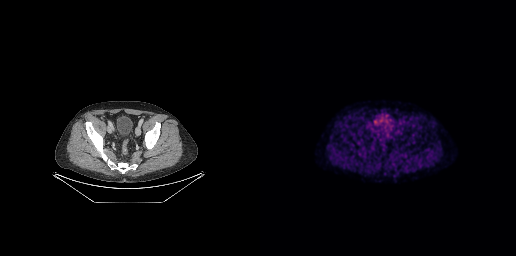
Paired axial CT (left) and PSMA PET (right), 18F-PSMA tracer. Acquired on GE Discovery 690. No tumor lesions annotated on this slice.